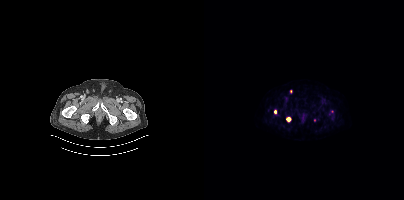
Coordinates are pixels of the whole 404×200 image, on the PET (right) panel. (showing 3 of 5 foci) PSMA-avid tumor lesion bounding box (x0,y0,x1,y1): [286,117,291,121]. Small PSMA-avid foci (2 to 4 PET voxels across) near (center x, center y): (275, 111), (291, 91).